Technique: Left: CT. Right: PSMA PET, same axial level, [18F]PSMA-1007 tracer.
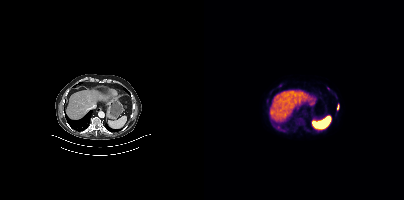
Findings: Coordinates are pixels of the whole 404×200 image, on the PET (right) panel. PSMA-avid tumor lesion bounding box (x0, y0)-(x1, y1): (337, 104)-(338, 109). Small PSMA-avid focus (2 to 4 PET voxels across) near (center x, center y): (328, 88).